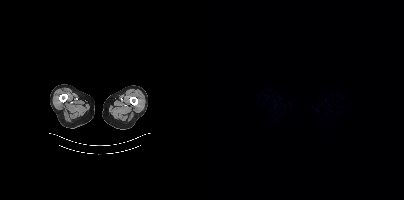
Left: CT. Right: PSMA PET, same axial level, 18F tracer. Acquired on Siemens Biograph mCT Flow 20. No tumor lesions annotated on this slice.